Paired axial CT (left) and PSMA PET (right), 68Ga tracer. Acquired on Siemens Biograph 64-4R TruePoint. Slice 19 of 195.
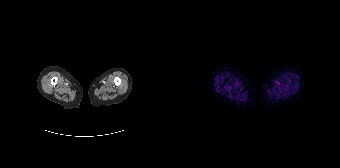
Negative for PSMA-avid disease on this slice.